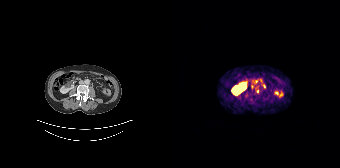
{"modality":"PSMA PET/CT","view":"axial","tracer":"68Ga-PSMA","image_size":[340,168],"boxes_on":"pet_panel","coord_format":"x0,y0,x1,y1","partial":true,"lesion_bboxes":[],"small_foci_centers":[[264,86]]}